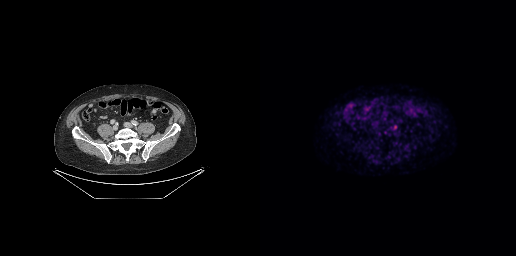
Coordinates are pixels of the whole 516×256 image, on the PET (right) panel. Small PSMA-avid focus (2 to 4 PET voxels across) near (center x, center y): (394, 126).